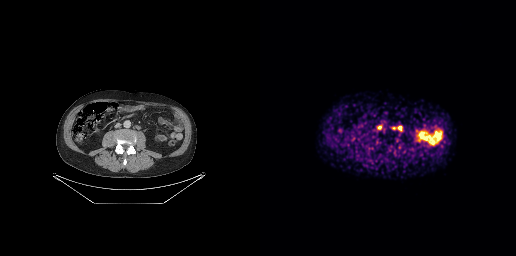
Findings: Coordinates are pixels of the whole 516×256 image, on the PET (right) panel. PSMA-avid tumor lesion bounding box (x0,y0,x1,y1): [391,126,396,130].
Technique: Left: CT. Right: PSMA PET, same axial level, 68Ga tracer. slice position z = -737 mm.